modality: PSMA PET/CT | tracer: 18F-PSMA | view: axial | PET matrix: 200×200
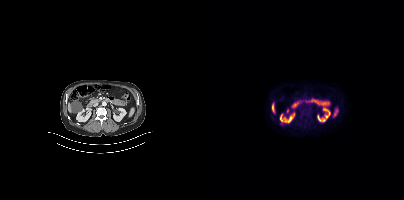
No PSMA-avid tumor lesions on this slice.